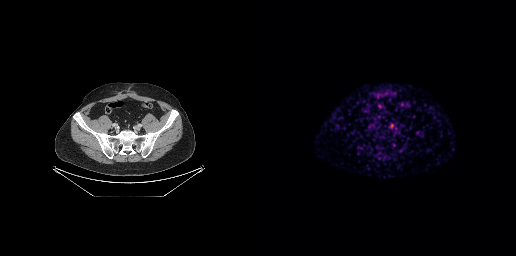
Only PSMA-avid lesion pieces thinner than 2 PET voxels on this slice (not listed).